Technique: Left: CT. Right: PSMA PET, same axial level, 18F tracer. acquired on Siemens Biograph mCT Flow 20. slice 59 of 411.
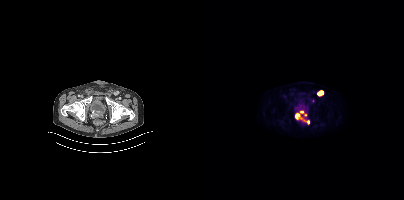
Findings: Coordinates are pixels of the whole 404×200 image, on the PET (right) panel. PSMA-avid tumor lesion bounding boxes (x0,y0,x1,y1): [295,110,309,124] [317,90,323,95].